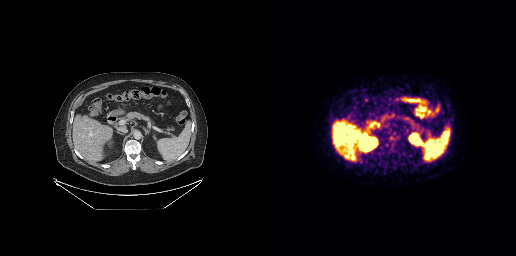
Coordinates are pixels of the whole 516×256 image, on the PET (right) panel. Small PSMA-avid focus (2 to 4 PET voxels across) near (center x, center y): (391, 138). Left: CT. Right: PSMA PET, same axial level, [18F]PSMA-1007 tracer. Acquired on GE Discovery 690. PET matrix 256×256, 2.7 mm in-plane voxel size.